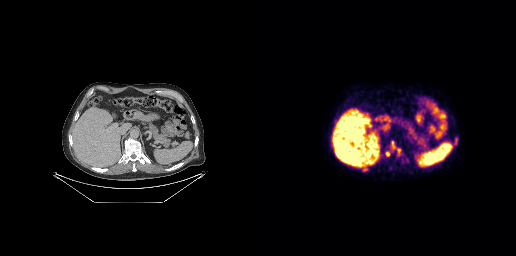
Findings: Coordinates are pixels of the whole 516×256 image, on the PET (right) panel. PSMA-avid tumor lesion bounding box (x1, y1, x2, y2): x1=392 y1=141 x2=394 y2=147. Small PSMA-avid foci (2 to 4 PET voxels across) near (center x, center y): (387, 153); (399, 150).
Technique: Paired axial CT (left) and PSMA PET (right), 18F-PSMA tracer. acquired on GE Discovery 690. slice 177 of 299. PET matrix 256×256, 2.7 mm in-plane voxel size.